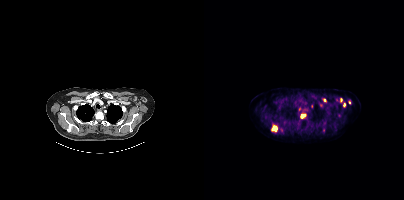
{"modality":"PSMA PET/CT","view":"axial","tracer":"[18F]PSMA-1007","image_size":[404,200],"boxes_on":"pet_panel","coord_format":"x0,y0,x1,y1","partial":true,"lesion_bboxes":[[272,125,277,131],[301,114,305,118],[323,128,324,132]],"small_foci_centers":[[344,104],[324,100],[321,104],[349,102],[327,107],[284,122]]}